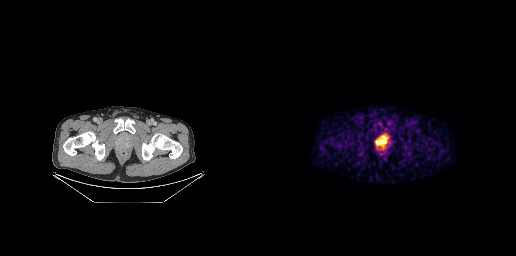
{"modality":"PSMA PET/CT","view":"axial","tracer":"[18F]PSMA-1007","image_size":[516,256],"boxes_on":"pet_panel","coord_format":"x0,y0,x1,y1","lesion_bboxes":[[375,135,387,148]]}